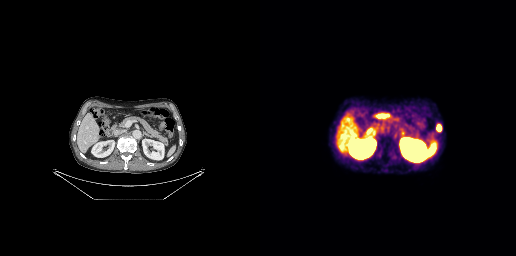
Two-panel axial: CT | PSMA PET, 68Ga-PSMA tracer. Slice 130 of 263. Coordinates are pixels of the whole 516×256 image, on the PET (right) panel. PSMA-avid tumor lesion bounding box (x1, y1, x2, y2): x1=437 y1=124 x2=441 y2=131.